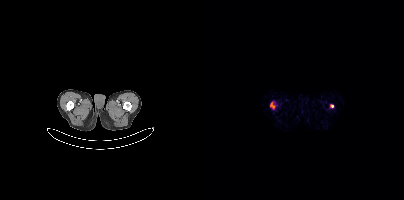
{"image_size":[404,200],"boxes_on":"pet_panel","coord_format":"x0,y0,x1,y1","lesion_bboxes":[],"small_foci_centers":[[332,106],[272,106]],"modality":"PSMA PET/CT","view":"axial","tracer":"68Ga"}